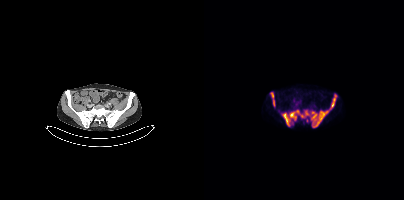
{"modality":"PSMA PET/CT","view":"axial","tracer":"18F-PSMA","image_size":[404,200],"boxes_on":"pet_panel","coord_format":"x0,y0,x1,y1","partial":true,"lesion_bboxes":[[282,94,336,127],[270,92,275,106]]}